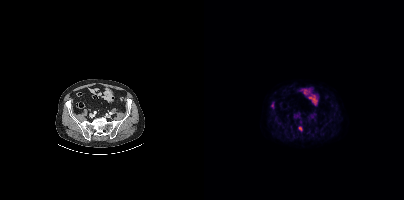
{"modality":"PSMA PET/CT","view":"axial","tracer":"18F","image_size":[404,200],"boxes_on":"pet_panel","coord_format":"x0,y0,x1,y1","lesion_bboxes":[],"small_foci_centers":[[300,128]]}